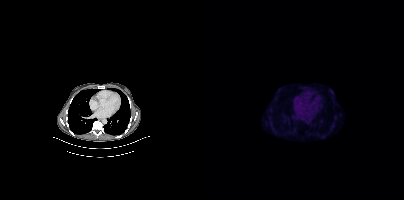
No PSMA-avid tumor lesions on this slice.